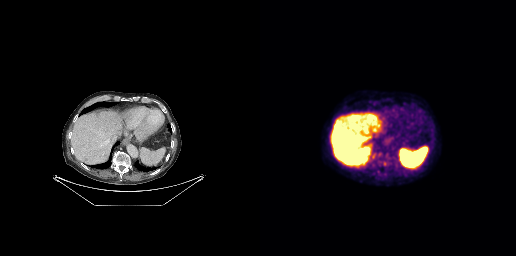
Findings: Negative for PSMA-avid disease on this slice.
Technique: Paired axial CT (left) and PSMA PET (right), 18F-PSMA tracer. slice position z = -473 mm. PET matrix 256×256, 2.7 mm in-plane voxel size.